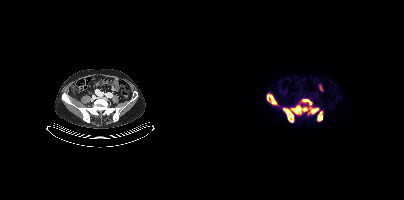
Coordinates are pixels of the whole 404×200 image, on the PET (right) panel. PSMA-avid tumor lesion bounding boxes (x0, y0)-(x1, y1): (284, 109)-(293, 122) | (291, 106)-(300, 113) | (308, 107)-(318, 114) | (267, 95)-(275, 103) | (318, 112)-(322, 120) | (303, 99)-(311, 104). Small PSMA-avid focus (2 to 4 PET voxels across) near (center x, center y): (304, 109).